Technique: Two-panel axial: CT | PSMA PET, 18F tracer. acquired on Siemens Biograph mCT Flow 20.
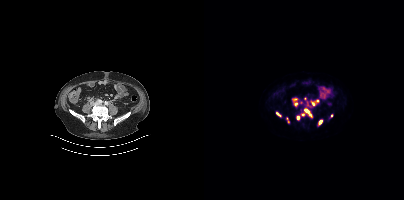
Findings: Coordinates are pixels of the whole 404×200 image, on the PET (right) panel. (showing 14 of 15 foci) PSMA-avid tumor lesion bounding boxes (x0,y0,x1,y1): [304,108,312,117] [318,120,322,124] [311,101,315,105] [293,98,297,100] [276,113,280,116]. Small PSMA-avid foci (2 to 4 PET voxels across) near (center x, center y): (298, 117) (295, 103) (305, 98) (317, 101) (302, 114) (307, 102) (301, 102) (331, 115) (288, 121).